Left: CT. Right: PSMA PET, same axial level, [18F]PSMA-1007 tracer. Slice 325 of 452.
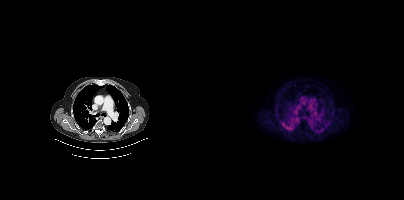
No PSMA-avid tumor lesions on this slice.